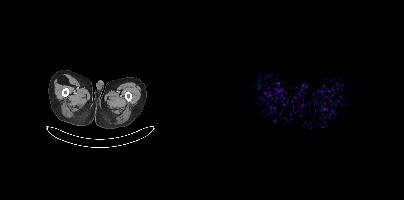
{"modality":"PSMA PET/CT","view":"axial","tracer":"[18F]PSMA-1007","image_size":[404,200],"boxes_on":"pet_panel","coord_format":"x0,y0,x1,y1","psma_avid_lesions":false}